Left: CT. Right: PSMA PET, same axial level, 18F tracer. Slice position z = 30 mm. PET matrix 200×200, 4.1 mm in-plane voxel size.
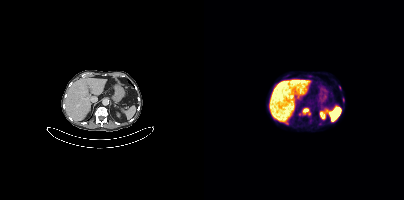
Coordinates are pixels of the whole 404×200 image, on the PET (right) panel. PSMA-avid tumor lesion bounding boxes (partial; 1 more focus not listed):
| # | x0 | y0 | x1 | y1 |
|---|---|---|---|---|
| 1 | 303 | 108 | 308 | 113 |